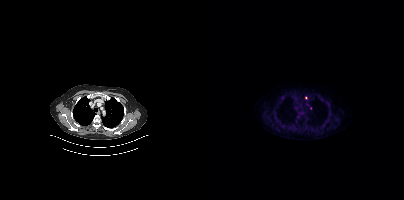
Two-panel axial: CT | PSMA PET, 18F tracer. Acquired on Siemens Biograph mCT Flow 20. Slice position z = -466 mm. Coordinates are pixels of the whole 404×200 image, on the PET (right) panel. (showing 1 of 2 foci) Small PSMA-avid focus (2 to 4 PET voxels across) near (center x, center y): (305, 97).